Technique: Two-panel axial: CT | PSMA PET, [18F]PSMA-1007 tracer. acquired on Siemens Biograph mCT Flow 20. slice position z = -646 mm.
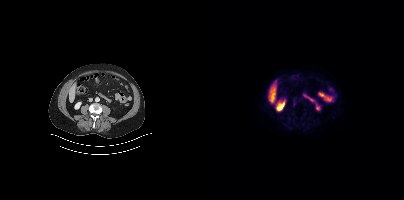
Findings: No PSMA-avid tumor lesions on this slice.